modality: PSMA PET/CT | tracer: [18F]PSMA-1007 | view: axial
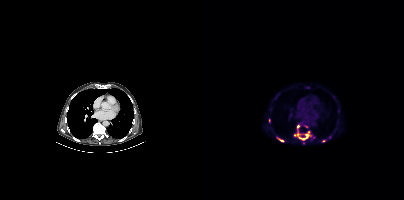
Coordinates are pixels of the whole 404×200 image, on the PET (right) panel. (showing 8 of 9 foci) PSMA-avid tumor lesion bounding boxes (x0, y0)-(x1, y1): (297, 131)-(309, 140); (279, 139)-(283, 141). Small PSMA-avid foci (2 to 4 PET voxels across) near (center x, center y): (323, 141); (269, 120); (294, 135); (297, 126); (306, 126); (297, 131).